- Two-panel axial: CT | PSMA PET, [18F]PSMA-1007 tracer
- PET matrix 200×200, 4.1 mm in-plane voxel size
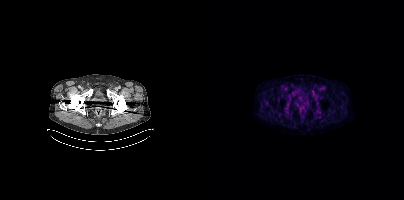
Findings: This slice has no annotated PSMA-avid lesion.